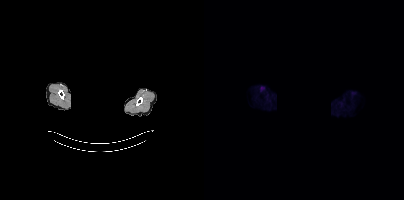
redaction: face masked with black rectangle | modality: PSMA PET/CT | tracer: [18F]PSMA-1007 | view: axial
No tumor lesions annotated on this slice.